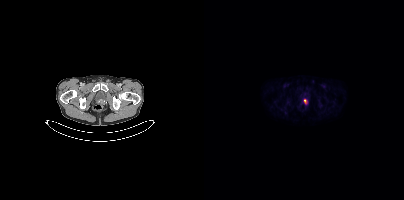
Paired axial CT (left) and PSMA PET (right), 18F tracer. Acquired on Siemens Biograph mCT Flow 20. PET matrix 200×200, 4.1 mm in-plane voxel size. Coordinates are pixels of the whole 404×200 image, on the PET (right) panel. PSMA-avid tumor lesion bounding box (x0, y0)-(x1, y1): (304, 99)-(307, 104).